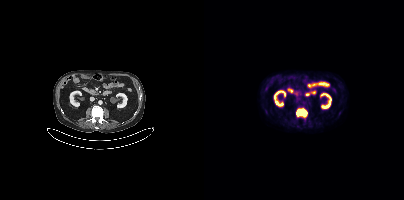
Coordinates are pixels of the whole 404×200 image, on the PET (right) panel. PSMA-avid tumor lesion bounding box (x1, y1, x2, y2): x1=296 y1=108 x2=307 y2=116.